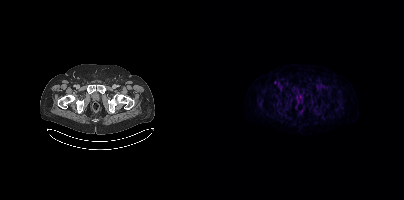
modality: PSMA PET/CT | tracer: 18F-PSMA | view: axial | PET matrix: 200×200
Only PSMA-avid lesion pieces thinner than 2 PET voxels on this slice (not listed).